Two-panel axial: CT | PSMA PET, [18F]PSMA-1007 tracer. Slice 76 of 263. PET matrix 256×256, 2.7 mm in-plane voxel size.
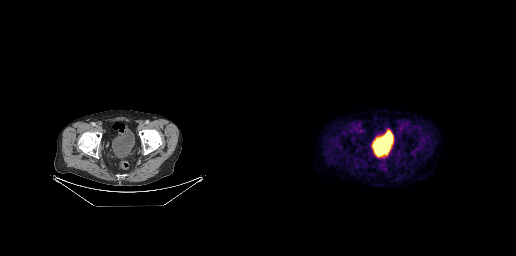
No PSMA-avid tumor lesions on this slice.